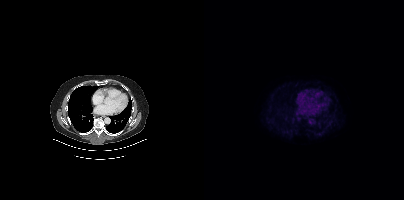
No PSMA-avid tumor lesions on this slice.